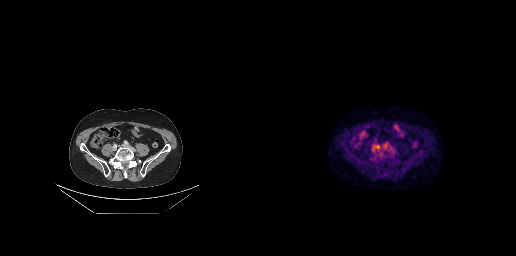
Only PSMA-avid lesion pieces thinner than 2 PET voxels on this slice (not listed). Two-panel axial: CT | PSMA PET, 18F tracer. Acquired on GE Discovery 690. Slice position z = -524 mm. PET matrix 256×256, 2.7 mm in-plane voxel size.